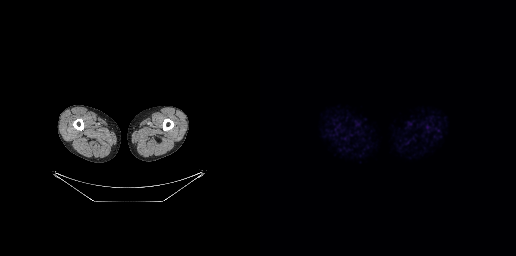
{"image_size":[516,256],"boxes_on":"pet_panel","coord_format":"x0,y0,x1,y1","psma_avid_lesions":false,"modality":"PSMA PET/CT","view":"axial","tracer":"[18F]PSMA-1007"}